Two-panel axial: CT | PSMA PET, 18F-PSMA tracer. Acquired on Siemens Biograph 64-4R TruePoint. Slice 119 of 165. PET matrix 168×168, 4.1 mm in-plane voxel size.
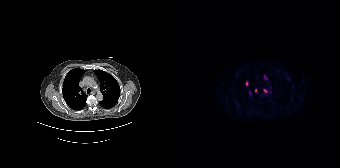
Coordinates are pixels of the whole 340×168 image, on the PET (right) panel. Small PSMA-avid foci (2 to 4 PET voxels across) near (center x, center y): (265, 90) | (246, 83) | (265, 77) | (255, 90).